Left: CT. Right: PSMA PET, same axial level, 18F tracer. Acquired on Siemens Biograph mCT Flow 20. PET matrix 200×200, 4.1 mm in-plane voxel size.
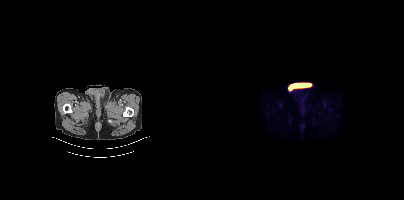
Negative for PSMA-avid disease on this slice.